modality: PSMA PET/CT | tracer: [18F]PSMA-1007 | view: axial
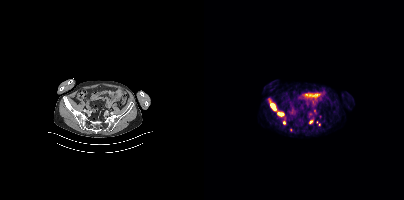
Coordinates are pixels of the whole 404×200 image, on the PET (right) panel. (showing 5 of 7 foci) PSMA-avid tumor lesion bounding boxes (x1, y1, x2, y2): x1=270 y1=100 x2=276 y2=110 | x1=277 y1=112 x2=284 y2=116. Small PSMA-avid foci (2 to 4 PET voxels across) near (center x, center y): (284, 122) | (311, 122) | (290, 129).